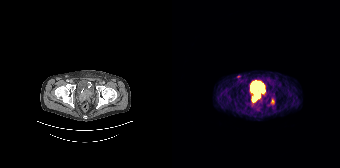
Coordinates are pixels of the whole 340×168 image, on the PET (right) panel. (showing 2 of 4 foci) PSMA-avid tumor lesion bounding box (x0, y0)-(x1, y1): (252, 90)-(260, 101). Small PSMA-avid focus (2 to 4 PET voxels across) near (center x, center y): (272, 101).